Paired axial CT (left) and PSMA PET (right), [18F]PSMA-1007 tracer. Slice 253 of 448.
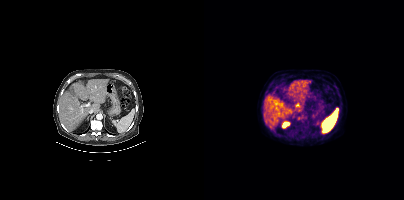
Coordinates are pixels of the whole 404×200 image, on the PET (right) panel. Small PSMA-avid focus (2 to 4 PET voxels across) near (center x, center y): (298, 118).